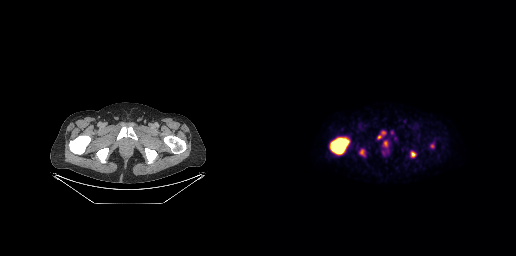
{"image_size":[516,256],"boxes_on":"pet_panel","coord_format":"x0,y0,x1,y1","lesion_bboxes":[[330,137,349,154],[410,151,416,157],[377,135,381,139]],"small_foci_centers":[[361,151],[383,132],[432,146],[385,143]],"modality":"PSMA PET/CT","view":"axial","tracer":"18F-PSMA"}